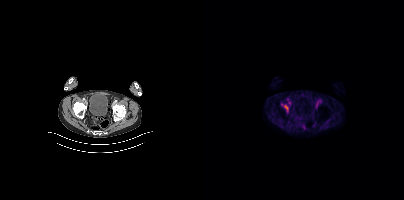
Findings: Coordinates are pixels of the whole 404×200 image, on the PET (right) panel. Small PSMA-avid focus (2 to 4 PET voxels across) near (center x, center y): (286, 107).
Technique: Paired axial CT (left) and PSMA PET (right), [18F]PSMA-1007 tracer. slice 79 of 421.